Left: CT. Right: PSMA PET, same axial level, 18F-PSMA tracer. Slice 318 of 407. PET matrix 200×200, 4.1 mm in-plane voxel size.
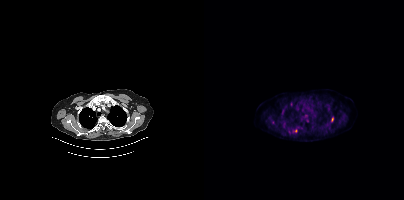
Coordinates are pixels of the whole 404×200 image, on the PET (right) panel. PSMA-avid tumor lesion bounding boxes (partial; 1 more focus not listed):
| # | x0 | y0 | x1 | y1 |
|---|---|---|---|---|
| 1 | 331 | 117 | 333 | 121 |
| 2 | 293 | 129 | 297 | 132 |
Small PSMA-avid foci (2 to 4 PET voxels across) near (center x, center y): (307, 120); (289, 131).